- Two-panel axial: CT | PSMA PET, 68Ga tracer
- slice position z = -1132 mm
- PET matrix 168×168, 4.1 mm in-plane voxel size
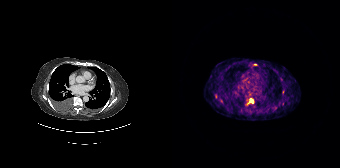
Findings: Coordinates are pixels of the whole 340×168 image, on the PET (right) panel. (showing 2 of 5 foci) Small PSMA-avid foci (2 to 4 PET voxels across) near (center x, center y): (251, 100); (255, 64).